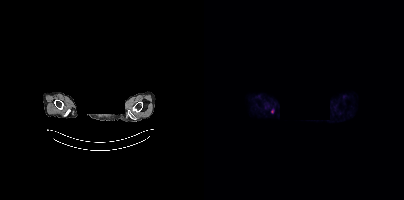
Technique: Paired axial CT (left) and PSMA PET (right), [18F]PSMA-1007 tracer. acquired on Siemens Biograph mCT Flow 20.
Note: Head region blanked for anonymization (face removed).
Findings: Coordinates are pixels of the whole 404×200 image, on the PET (right) panel. PSMA-avid tumor lesion bounding box (x1, y1, x2, y2): x1=271 y1=109 x2=273 y2=113.